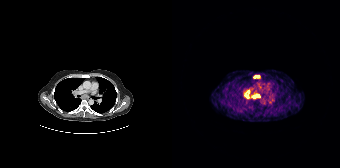
{"modality":"PSMA PET/CT","view":"axial","tracer":"68Ga","image_size":[340,168],"boxes_on":"pet_panel","coord_format":"x0,y0,x1,y1","partial":true,"lesion_bboxes":[[244,89,250,98],[251,93,260,98],[253,75,260,78]]}